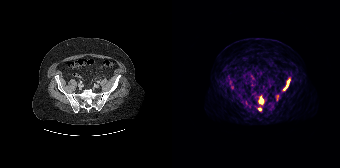
Paired axial CT (left) and PSMA PET (right), 68Ga-PSMA tracer. Slice position z = -1388 mm. PET matrix 168×168, 4.1 mm in-plane voxel size.
Coordinates are pixels of the whole 340×168 image, on the PET (right) panel. PSMA-avid tumor lesion bounding boxes:
| # | x0 | y0 | x1 | y1 |
|---|---|---|---|---|
| 1 | 283 | 79 | 290 | 90 |
| 2 | 259 | 96 | 263 | 103 |
Small PSMA-avid focus (2 to 4 PET voxels across) near (center x, center y): (259, 109).